Left: CT. Right: PSMA PET, same axial level, 18F tracer. PET matrix 200×200, 4.1 mm in-plane voxel size.
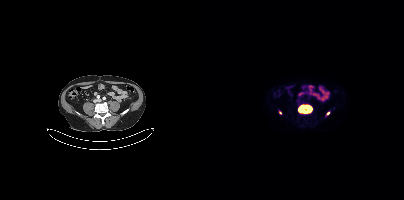
Coordinates are pixels of the whole 404×200 image, on the PET (right) panel. PSMA-avid tumor lesion bounding box (x1, y1, x2, y2): x1=298 y1=104 x2=312 y2=113. Small PSMA-avid foci (2 to 4 PET voxels across) near (center x, center y): (328, 113) | (280, 112).